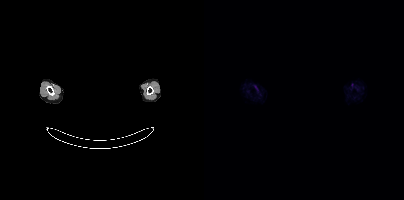
Findings: This slice has no annotated PSMA-avid lesion.
- Paired axial CT (left) and PSMA PET (right), 18F-PSMA tracer
- slice position z = -1022 mm
- PET matrix 200×200, 4.1 mm in-plane voxel size
- the head region is masked for de-identification